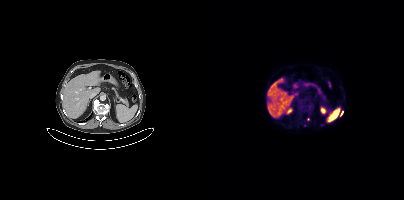
Left: CT. Right: PSMA PET, same axial level, 18F-PSMA tracer. Acquired on Siemens Biograph mCT Flow 20. Slice 217 of 419. PET matrix 200×200, 4.1 mm in-plane voxel size. Coordinates are pixels of the whole 404×200 image, on the PET (right) panel. Small PSMA-avid foci (2 to 4 PET voxels across) near (center x, center y): (342, 113) | (308, 119).